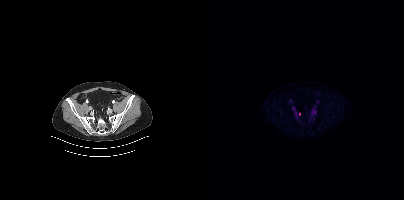
- Left: CT. Right: PSMA PET, same axial level, 18F tracer
- acquired on Siemens Biograph mCT Flow 20
- slice position z = -1473 mm
Findings: Coordinates are pixels of the whole 404×200 image, on the PET (right) panel. Small PSMA-avid focus (2 to 4 PET voxels across) near (center x, center y): (299, 113).